Technique: Paired axial CT (left) and PSMA PET (right), 68Ga tracer. acquired on GE Discovery 690. PET matrix 256×256, 2.7 mm in-plane voxel size.
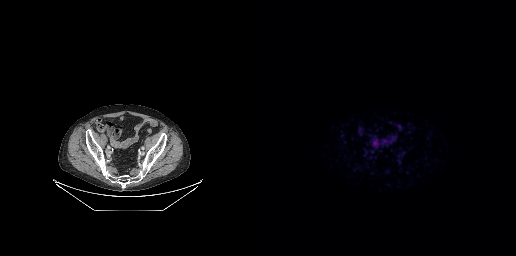
Findings: This slice has no annotated PSMA-avid lesion.